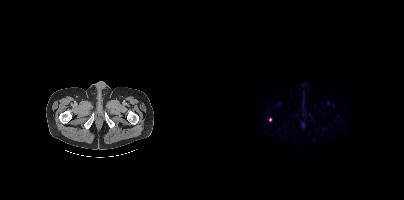
{"modality":"PSMA PET/CT","view":"axial","tracer":"[18F]PSMA-1007","image_size":[404,200],"boxes_on":"pet_panel","coord_format":"x0,y0,x1,y1","lesion_bboxes":[],"small_foci_centers":[[270,119]]}